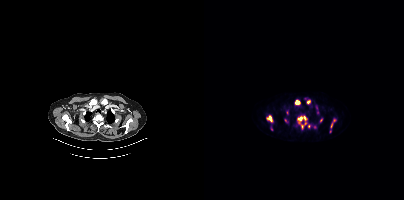
Coordinates are pixels of the whole 404×200 image, on the PET (right) panel. (showing 10 of 13 foci) PSMA-avid tumor lesion bounding boxes (x0, y0)-(x1, y1): (297, 116)-(306, 123); (267, 116)-(272, 121); (295, 100)-(299, 104); (331, 123)-(332, 127). Small PSMA-avid foci (2 to 4 PET voxels across) near (center x, center y): (302, 126); (308, 102); (285, 120); (334, 120); (308, 126); (305, 123). Paired axial CT (left) and PSMA PET (right), 18F-PSMA tracer. PET matrix 200×200, 4.1 mm in-plane voxel size.